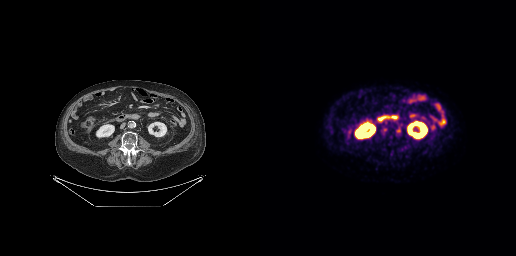
Left: CT. Right: PSMA PET, same axial level, [18F]PSMA-1007 tracer. Acquired on GE Discovery 690. PET matrix 256×256, 2.7 mm in-plane voxel size. Coordinates are pixels of the whole 516×256 image, on the PET (right) panel. (showing 2 of 3 foci) PSMA-avid tumor lesion bounding box (x1, y1, x2, y2): x1=381 y1=126 x2=387 y2=134. Small PSMA-avid focus (2 to 4 PET voxels across) near (center x, center y): (398, 130).